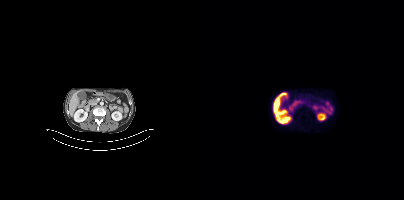
No tumor lesions annotated on this slice. Two-panel axial: CT | PSMA PET, [18F]PSMA-1007 tracer. PET matrix 200×200, 4.1 mm in-plane voxel size.